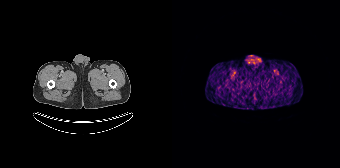
Paired axial CT (left) and PSMA PET (right), 68Ga tracer. No tumor lesions annotated on this slice.